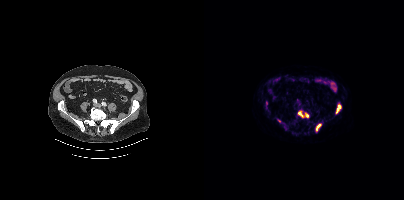
Technique: Paired axial CT (left) and PSMA PET (right), 18F tracer. slice 147 of 454.
Findings: Coordinates are pixels of the whole 404×200 image, on the PET (right) panel. (showing 4 of 5 foci) PSMA-avid tumor lesion bounding boxes (x0, y0)-(x1, y1): (335, 103)-(341, 113) | (315, 124)-(320, 131) | (298, 112)-(302, 116). Small PSMA-avid focus (2 to 4 PET voxels across) near (center x, center y): (307, 115).